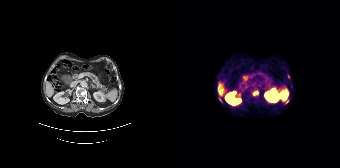
modality: PSMA PET/CT | tracer: 68Ga | view: axial | PET matrix: 168×168
Coordinates are pixels of the whole 340×168 image, on the PET (right) panel. (showing 3 of 4 foci) PSMA-avid tumor lesion bounding box (x0,y0,x1,y1): [253,91,258,95]. Small PSMA-avid foci (2 to 4 PET voxels across) near (center x, center y): (286, 102); (220, 99).